Technique: Paired axial CT (left) and PSMA PET (right), 18F-PSMA tracer. acquired on Siemens Biograph mCT Flow 20.
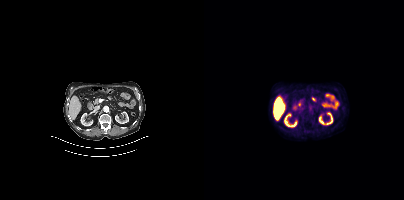
Findings: This slice has no annotated PSMA-avid lesion.